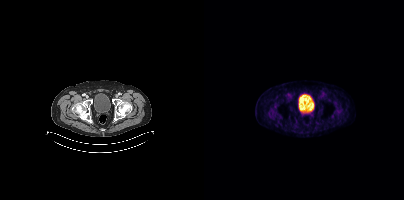
Negative for PSMA-avid disease on this slice.